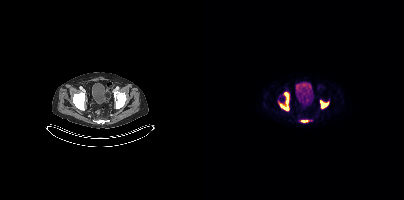
{"modality":"PSMA PET/CT","view":"axial","tracer":"[18F]PSMA-1007","image_size":[404,200],"boxes_on":"pet_panel","coord_format":"x0,y0,x1,y1","lesion_bboxes":[[279,92,289,110],[320,100,328,108],[301,120,307,122]]}